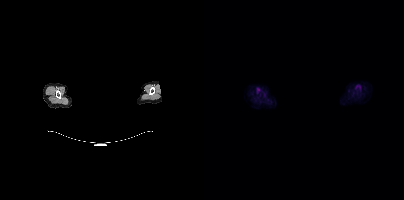
Technique: Paired axial CT (left) and PSMA PET (right), [18F]PSMA-1007 tracer. slice 397 of 429. PET matrix 200×200, 4.1 mm in-plane voxel size.
Note: Facial anatomy redacted by setting a rectangular region of the head to black.
Findings: No tumor lesions annotated on this slice.